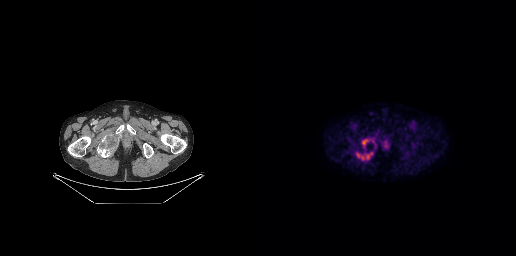
Left: CT. Right: PSMA PET, same axial level, 18F-PSMA tracer. PET matrix 256×256, 2.7 mm in-plane voxel size.
Coordinates are pixels of the whole 516×256 image, on the PET (right) panel. PSMA-avid tumor lesion bounding boxes (partial; 1 more focus not listed):
| # | x0 | y0 | x1 | y1 |
|---|---|---|---|---|
| 1 | 356 | 152 | 372 | 159 |
| 2 | 362 | 139 | 368 | 147 |